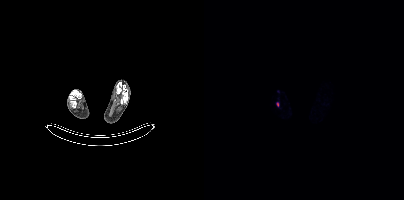
Coordinates are pixels of the whole 404×200 image, on the PET (right) panel. Small PSMA-avid focus (2 to 4 PET voxels across) near (center x, center y): (277, 104).